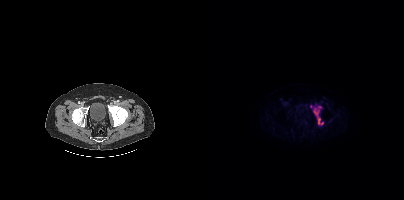
Left: CT. Right: PSMA PET, same axial level, 18F tracer. Slice position z = -1456 mm. PET matrix 200×200, 4.1 mm in-plane voxel size.
Coordinates are pixels of the whole 404×200 image, on the PET (right) panel. PSMA-avid tumor lesion bounding boxes:
| # | x0 | y0 | x1 | y1 |
|---|---|---|---|---|
| 1 | 313 | 108 | 323 | 124 |
Small PSMA-avid foci (2 to 4 PET voxels across) near (center x, center y): (319, 106); (310, 106).